- Left: CT. Right: PSMA PET, same axial level, [18F]PSMA-1007 tracer
- acquired on Siemens Biograph mCT Flow 20
- PET matrix 200×200, 4.1 mm in-plane voxel size
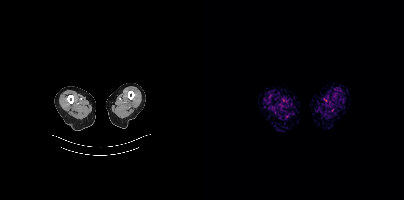
Findings: This slice has no annotated PSMA-avid lesion.